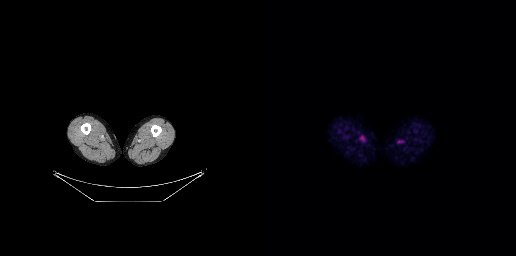
- Two-panel axial: CT | PSMA PET, 18F-PSMA tracer
- acquired on GE Discovery 690
- slice 8 of 299
- PET matrix 256×256, 2.7 mm in-plane voxel size
Findings: Negative for PSMA-avid disease on this slice.